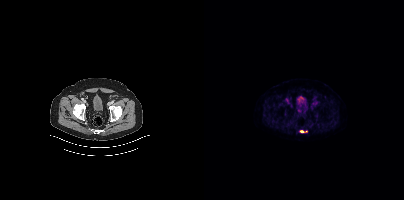
Coordinates are pixels of the whole 404×200 image, on the PET (right) panel. Small PSMA-avid focus (2 to 4 PET voxels across) near (center x, center y): (302, 131).